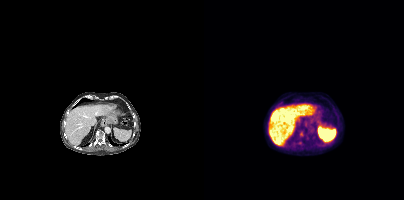
{"modality":"PSMA PET/CT","view":"axial","tracer":"[18F]PSMA-1007","image_size":[404,200],"boxes_on":"pet_panel","coord_format":"x0,y0,x1,y1","lesion_bboxes":[[297,141,301,144]],"small_foci_centers":[[300,133],[306,138]]}